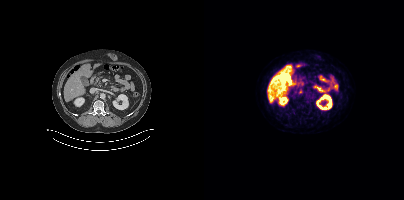
Coordinates are pixels of the whole 404×200 image, on the PET (right) panel. (showing 1 of 2 foci) Small PSMA-avid focus (2 to 4 PET voxels across) near (center x, center y): (312, 97). Left: CT. Right: PSMA PET, same axial level, 18F-PSMA tracer. Acquired on Siemens Biograph mCT Flow 20. Slice 218 of 435. PET matrix 200×200, 4.1 mm in-plane voxel size.